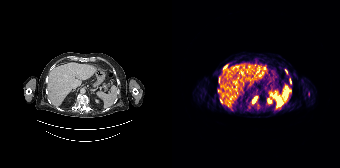
- Paired axial CT (left) and PSMA PET (right), [68Ga]Ga-PSMA-11 tracer
- acquired on Siemens Biograph 64-4R TruePoint
- slice position z = -950 mm
- PET matrix 168×168, 4.1 mm in-plane voxel size
Findings: Coordinates are pixels of the whole 340×168 image, on the PET (right) panel. PSMA-avid tumor lesion bounding boxes (x0, y0)-(x1, y1): (252, 96)-(257, 103) / (219, 76)-(220, 82) / (290, 79)-(291, 83) / (220, 98)-(221, 102) / (285, 69)-(287, 73). Small PSMA-avid foci (2 to 4 PET voxels across) near (center x, center y): (225, 66) / (218, 90) / (290, 90).